Two-panel axial: CT | PSMA PET, 18F tracer. Acquired on Siemens Biograph mCT Flow 20. Slice 82 of 435.
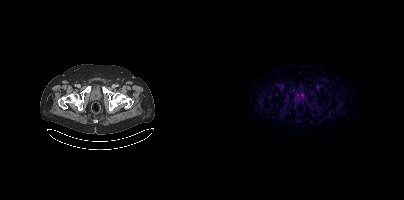
No PSMA-avid tumor lesions on this slice.